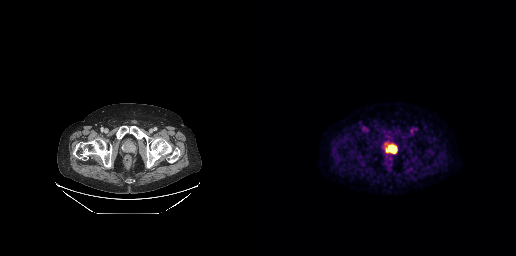
{"modality":"PSMA PET/CT","view":"axial","tracer":"18F","image_size":[516,256],"boxes_on":"pet_panel","coord_format":"x0,y0,x1,y1","lesion_bboxes":[[386,144,397,153]]}